Two-panel axial: CT | PSMA PET, [18F]PSMA-1007 tracer. Slice position z = -872 mm.
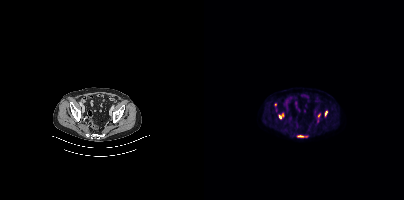
Coordinates are pixels of the whole 404×200 image, on the PET (right) panel. PSMA-avid tumor lesion bounding boxes (x1, y1, x2, y2): x1=297 y1=135 x2=307 y2=137 / x1=279 y1=114 x2=283 y2=118 / x1=325 y1=111 x2=327 y2=116. Small PSMA-avid foci (2 to 4 PET voxels across) near (center x, center y): (319, 115) / (275, 104).